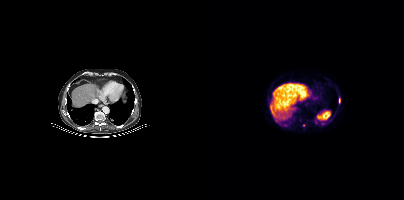
modality: PSMA PET/CT | tracer: 18F-PSMA | view: axial
Coordinates are pixels of the whole 404×200 image, on the PET (right) panel. (showing 1 of 2 foci) PSMA-avid tumor lesion bounding box (x0, y0)-(x1, y1): (339, 98)-(340, 102).